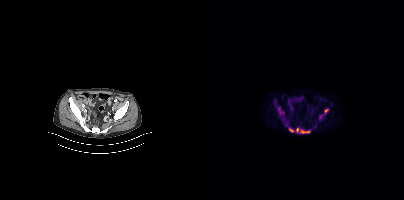
Technique: Two-panel axial: CT | PSMA PET, 18F-PSMA tracer. acquired on Siemens Biograph mCT Flow 20.
Findings: Coordinates are pixels of the whole 404×200 image, on the PET (right) panel. (showing 6 of 7 foci) PSMA-avid tumor lesion bounding boxes (x0,y0,x1,y1): [300,130,309,133]; [278,107,281,114]; [289,128,293,131]; [296,128,298,132]. Small PSMA-avid foci (2 to 4 PET voxels across) near (center x, center y): (326, 110); (319, 117).